- Paired axial CT (left) and PSMA PET (right), [18F]PSMA-1007 tracer
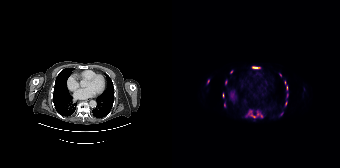
Findings: Coordinates are pixels of the whole 340×168 image, on the PET (right) panel. (showing 8 of 14 foci) PSMA-avid tumor lesion bounding boxes (x0,y0,x1,y1): [253,67,258,68], [251,115,255,117]. Small PSMA-avid foci (2 to 4 PET voxels across) near (center x, center y): (231, 72), (225, 82), (285, 103), (224, 105), (257, 113), (261, 115).